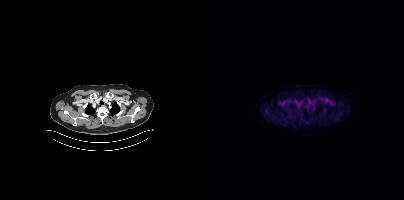
Findings: No PSMA-avid tumor lesions on this slice.
Technique: Two-panel axial: CT | PSMA PET, [18F]PSMA-1007 tracer.